Paired axial CT (left) and PSMA PET (right), 68Ga-PSMA tracer. PET matrix 200×200, 4.1 mm in-plane voxel size.
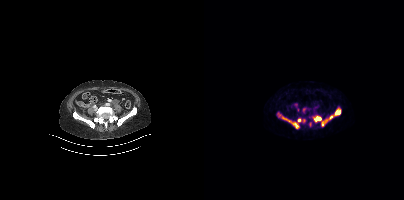
Coordinates are pixels of the whole 404×200 image, on the PET (right) panel. PSMA-avid tumor lesion bounding boxes:
| # | x0 | y0 | x1 | y1 |
|---|---|---|---|---|
| 1 | 314 | 108 | 340 | 126 |
| 2 | 277 | 112 | 300 | 128 |
Small PSMA-avid foci (2 to 4 PET voxels across) near (center x, center y): (310, 124); (304, 121); (303, 109).